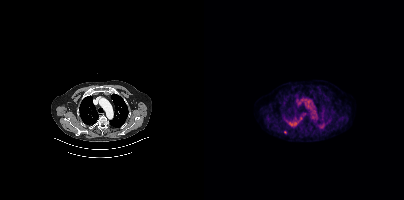
Paired axial CT (left) and PSMA PET (right), 18F-PSMA tracer. PET matrix 200×200, 4.1 mm in-plane voxel size. Coordinates are pixels of the whole 404×200 image, on the PET (right) panel. Small PSMA-avid focus (2 to 4 PET voxels across) near (center x, center y): (285, 132).